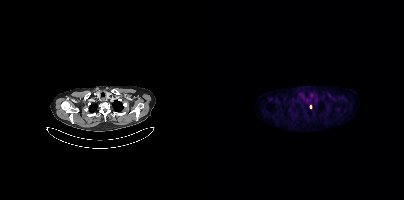
Findings: Coordinates are pixels of the whole 404×200 image, on the PET (right) panel. Small PSMA-avid focus (2 to 4 PET voxels across) near (center x, center y): (310, 106).
- Paired axial CT (left) and PSMA PET (right), 18F-PSMA tracer
- acquired on Siemens Biograph mCT Flow 20
- slice position z = -1146 mm
- PET matrix 200×200, 4.1 mm in-plane voxel size